modality: PSMA PET/CT | tracer: 18F | view: axial | PET matrix: 200×200
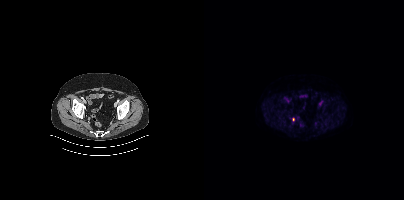
Coordinates are pixels of the whole 404×200 image, on the PET (right) panel. Small PSMA-avid focus (2 to 4 PET voxels across) near (center x, center y): (293, 119).